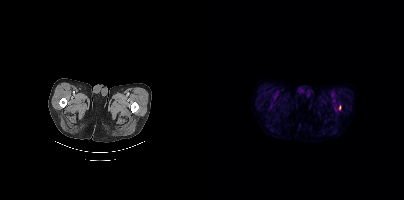
- Left: CT. Right: PSMA PET, same axial level, 18F-PSMA tracer
Findings: Coordinates are pixels of the whole 404×200 image, on the PET (right) panel. Small PSMA-avid focus (2 to 4 PET voxels across) near (center x, center y): (340, 107).